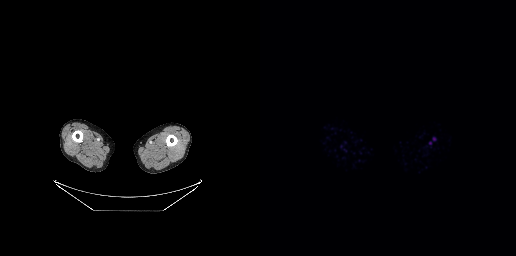
Negative for PSMA-avid disease on this slice.